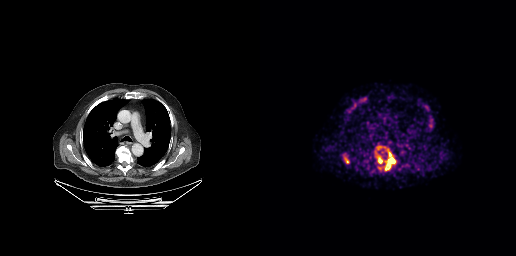
modality: PSMA PET/CT | tracer: 68Ga-PSMA | view: axial
Coordinates are pixels of the whole 516×256 image, on the PET (right) panel. (showing 4 of 7 foci) PSMA-avid tumor lesion bounding boxes (x0, y0)-(x1, y1): (376, 149)-(396, 170) / (377, 146)-(381, 149). Small PSMA-avid foci (2 to 4 PET voxels across) near (center x, center y): (379, 168) / (430, 125).